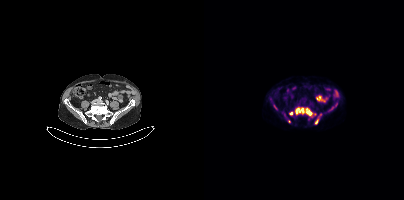
Coordinates are pixels of the whole 404×200 image, on the PET (right) panel. (showing 6 of 9 foci) PSMA-avid tumor lesion bounding boxes (x0,y0,x1,y1): [295,107,312,115]; [315,117,318,124]; [329,107,333,110]; [274,105,276,109]. Small PSMA-avid foci (2 to 4 PET voxels across) near (center x, center y): (290, 113); (336, 105).